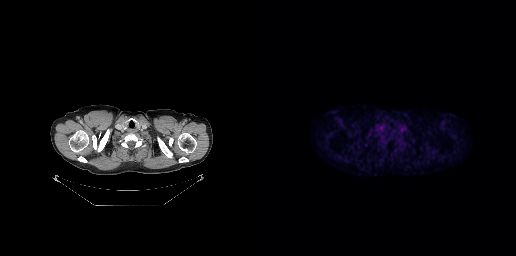
Paired axial CT (left) and PSMA PET (right), 18F tracer. Acquired on GE Discovery 690. Slice 232 of 263. This slice has no annotated PSMA-avid lesion.